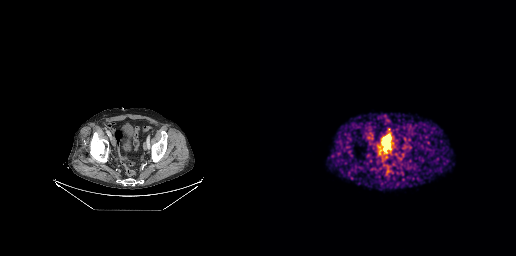
{"modality":"PSMA PET/CT","view":"axial","tracer":"[68Ga]Ga-PSMA-11","image_size":[516,256],"boxes_on":"pet_panel","coord_format":"x0,y0,x1,y1","partial":true,"lesion_bboxes":[[378,146,387,154]],"small_foci_centers":[[382,159]]}